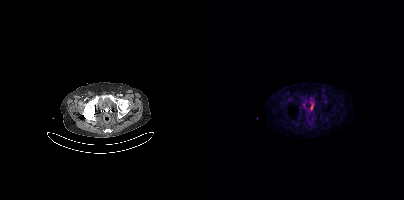
Only PSMA-avid lesion pieces thinner than 2 PET voxels on this slice (not listed). Paired axial CT (left) and PSMA PET (right), [18F]PSMA-1007 tracer. PET matrix 200×200, 4.1 mm in-plane voxel size.